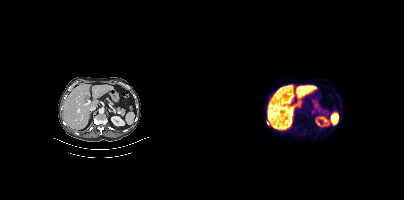
Technique: Two-panel axial: CT | PSMA PET, 18F tracer. acquired on Siemens Biograph mCT Flow 20. PET matrix 200×200, 4.1 mm in-plane voxel size.
Findings: Coordinates are pixels of the whole 404×200 image, on the PET (right) panel. Small PSMA-avid focus (2 to 4 PET voxels across) near (center x, center y): (267, 123).